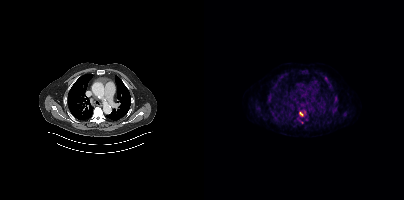
modality: PSMA PET/CT | tracer: 18F | view: axial
Coordinates are pixels of the whole 404×200 image, on the PET (right) panel. PSMA-avid tumor lesion bounding boxes (x0, y0)-(x1, y1): (334, 96)-(338, 102) / (267, 94)-(271, 99) / (301, 70)-(307, 73) / (332, 108)-(336, 113) / (299, 111)-(303, 116) / (277, 117)-(281, 121) / (270, 110)-(274, 114) / (324, 76)-(327, 80) / (281, 73)-(285, 76). Small PSMA-avid foci (2 to 4 PET voxels across) near (center x, center y): (345, 113) / (257, 108) / (301, 122) / (304, 112).